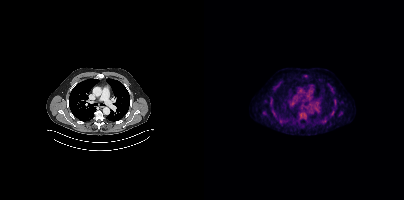
Technique: Paired axial CT (left) and PSMA PET (right), [18F]PSMA-1007 tracer. PET matrix 200×200, 4.1 mm in-plane voxel size.
Findings: Coordinates are pixels of the whole 404×200 image, on the PET (right) panel. (showing 1 of 5 foci) Small PSMA-avid focus (2 to 4 PET voxels across) near (center x, center y): (335, 100).